modality: PSMA PET/CT | tracer: [18F]PSMA-1007 | view: axial
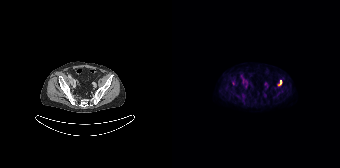
Coordinates are pixels of the whole 340×168 image, on the PET (right) panel. PSMA-avid tumor lesion bounding box (x1, y1, x2, y2): x1=278 y1=80 x2=281 y2=85.